- Paired axial CT (left) and PSMA PET (right), [18F]PSMA-1007 tracer
- slice position z = -1542 mm
- PET matrix 200×200, 4.1 mm in-plane voxel size
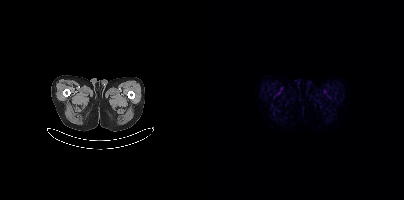
Findings: This slice has no annotated PSMA-avid lesion.